Paired axial CT (left) and PSMA PET (right), 18F-PSMA tracer. Slice 389 of 389. PET matrix 200×200, 4.1 mm in-plane voxel size. Any black rectangle over the head is a privacy mask, not anatomy.
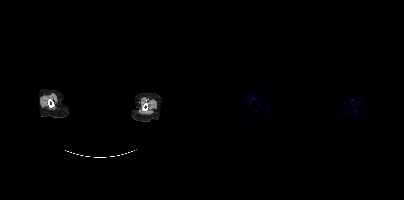
This slice has no annotated PSMA-avid lesion.